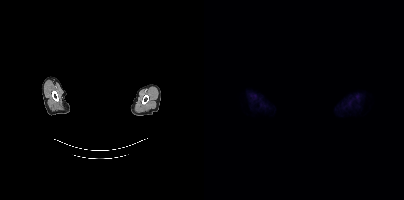
This slice has no annotated PSMA-avid lesion.
redaction: rectangular block over head set to black | modality: PSMA PET/CT | tracer: [18F]PSMA-1007 | view: axial | PET matrix: 200×200